Left: CT. Right: PSMA PET, same axial level, 18F tracer.
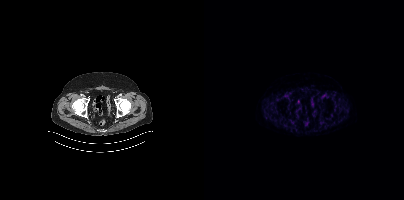
No tumor lesions annotated on this slice.